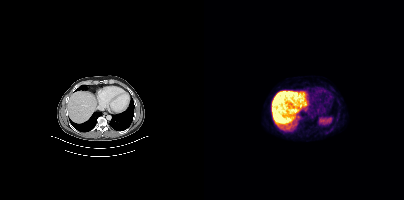
No tumor lesions annotated on this slice. Left: CT. Right: PSMA PET, same axial level, [18F]PSMA-1007 tracer. Acquired on Siemens Biograph mCT Flow 20. Slice position z = -528 mm. PET matrix 200×200, 4.1 mm in-plane voxel size.